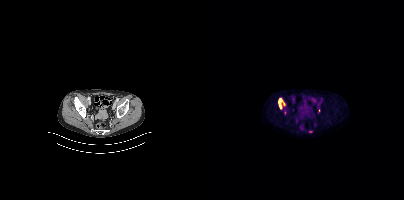
Coordinates are pixels of the whole 404×200 image, on the PET (right) panel. PSMA-avid tumor lesion bounding boxes (partial; 2 more foci not listed):
| # | x0 | y0 | x1 | y1 |
|---|---|---|---|---|
| 1 | 278 | 98 | 284 | 108 |
Small PSMA-avid focus (2 to 4 PET voxels across) near (center x, center y): (310, 131).
Two-panel axial: CT | PSMA PET, [18F]PSMA-1007 tracer. PET matrix 200×200, 4.1 mm in-plane voxel size.